- Two-panel axial: CT | PSMA PET, [18F]PSMA-1007 tracer
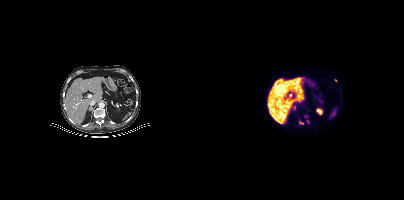
Findings: Only PSMA-avid lesion pieces thinner than 2 PET voxels on this slice (not listed).